- Paired axial CT (left) and PSMA PET (right), 18F tracer
- acquired on Siemens Biograph mCT Flow 20
- slice position z = -326 mm
- PET matrix 200×200, 4.1 mm in-plane voxel size
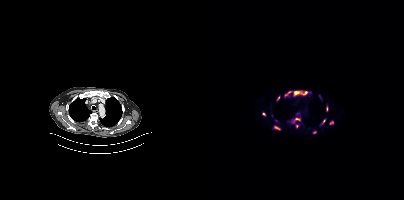
Findings: Coordinates are pixels of the whole 404×200 image, on the PET (right) panel. (showing 11 of 12 foci) PSMA-avid tumor lesion bounding boxes (x1, y1, x2, y2): x1=294 y1=91 x2=307 y2=95 / x1=292 y1=117 x2=300 y2=123 / x1=284 y1=91 x2=291 y2=97 / x1=274 y1=126 x2=280 y2=129 / x1=329 y1=121 x2=333 y2=124 / x1=326 y1=106 x2=328 y2=111 / x1=321 y1=119 x2=325 y2=124 / x1=262 y1=112 x2=265 y2=116 / x1=276 y1=96 x2=280 y2=100. Small PSMA-avid foci (2 to 4 PET voxels across) near (center x, center y): (314, 132) / (297, 125).